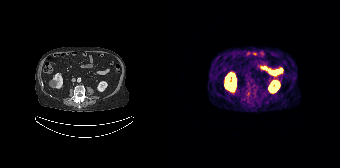
Findings: No tumor lesions annotated on this slice.
Technique: Two-panel axial: CT | PSMA PET, 68Ga-PSMA tracer. slice 101 of 195. PET matrix 168×168, 4.1 mm in-plane voxel size.